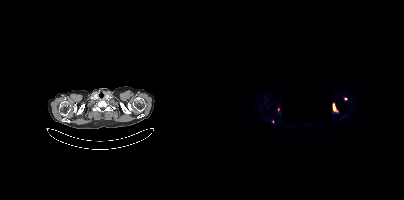
Some pixels were blanked for anonymization. Left: CT. Right: PSMA PET, same axial level, [18F]PSMA-1007 tracer. Acquired on Siemens Biograph mCT Flow 20. Coordinates are pixels of the whole 404×200 image, on the PET (right) panel. (showing 2 of 4 foci) PSMA-avid tumor lesion bounding box (x1, y1, x2, y2): x1=333 y1=104 x2=337 y2=111. Small PSMA-avid focus (2 to 4 PET voxels across) near (center x, center y): (345, 98).